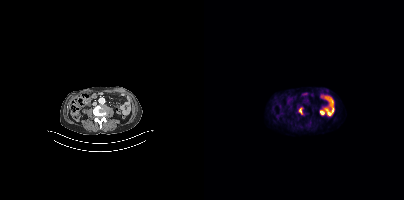
Technique: Left: CT. Right: PSMA PET, same axial level, 18F tracer.
Findings: Coordinates are pixels of the whole 404×200 image, on the PET (right) panel. PSMA-avid tumor lesion bounding box (x1, y1, x2, y2): x1=299 y1=107 x2=302 y2=114.